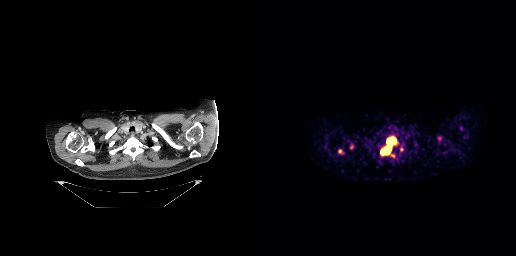
Coordinates are pixels of the whole 516×256 image, on the PET (right) panel. PSMA-avid tumor lesion bounding boxes (partial; 1 more focus not listed):
| # | x0 | y0 | x1 | y1 |
|---|---|---|---|---|
| 1 | 380 | 136 | 396 | 157 |
| 2 | 350 | 144 | 354 | 149 |
Small PSMA-avid focus (2 to 4 PET voxels across) near (center x, center y): (340, 151).
Two-panel axial: CT | PSMA PET, [68Ga]Ga-PSMA-11 tracer. Slice position z = -324 mm. PET matrix 256×256, 2.7 mm in-plane voxel size.